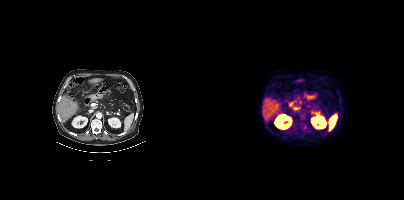
Left: CT. Right: PSMA PET, same axial level, 18F tracer. Acquired on Siemens Biograph mCT Flow 20. Slice position z = -126 mm. This slice has no annotated PSMA-avid lesion.